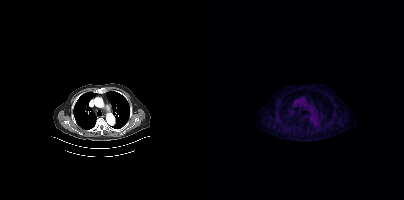
{"modality":"PSMA PET/CT","view":"axial","tracer":"[18F]PSMA-1007","image_size":[404,200],"boxes_on":"pet_panel","coord_format":"x0,y0,x1,y1","psma_avid_lesions":false}